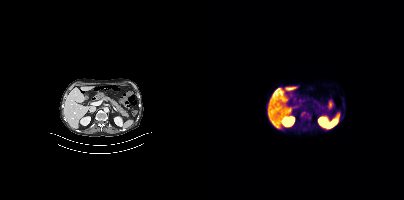
Coordinates are pixels of the whole 404×200 image, on the PET (right) panel. (showing 2 of 3 foci) Small PSMA-avid foci (2 to 4 PET voxels across) near (center x, center y): (306, 114), (308, 119).
modality: PSMA PET/CT | tracer: [18F]PSMA-1007 | view: axial